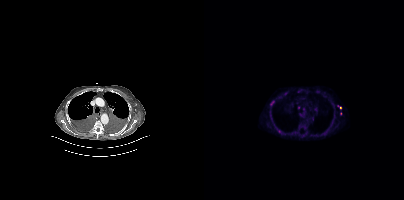
Coordinates are pixels of the whole 404×200 image, on the PET (right) panel. (showing 10 of 12 foci) PSMA-avid tumor lesion bounding box (x0, y0)-(x1, y1): (270, 101)-(274, 105). Small PSMA-avid foci (2 to 4 PET voxels across) near (center x, center y): (279, 131) | (298, 91) | (303, 109) | (325, 132) | (300, 114) | (285, 93) | (298, 107) | (340, 107) | (295, 132).